Left: CT. Right: PSMA PET, same axial level, 18F tracer. Slice 268 of 444. PET matrix 200×200, 4.1 mm in-plane voxel size.
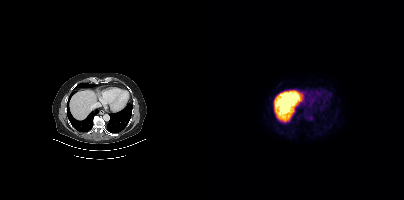
No tumor lesions annotated on this slice.